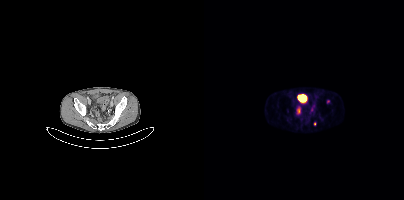
modality: PSMA PET/CT | tracer: [68Ga]Ga-PSMA-11 | view: axial
Coordinates are pixels of the whole 404×200 image, on the PET (right) panel. PSMA-avid tumor lesion bounding boxes (x1, y1, x2, y2): x1=297 y1=107 x2=299 y2=113; x1=312 y1=105 x2=314 y2=109. Small PSMA-avid foci (2 to 4 PET voxels across) near (center x, center y): (315, 123); (311, 111).